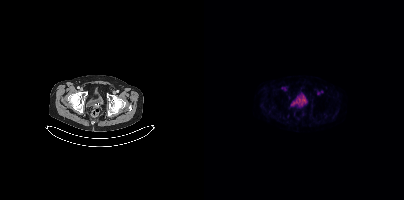
Two-panel axial: CT | PSMA PET, 18F-PSMA tracer. Negative for PSMA-avid disease on this slice.